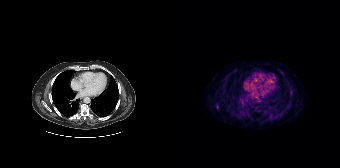
{"modality":"PSMA PET/CT","view":"axial","tracer":"[18F]PSMA-1007","image_size":[340,168],"boxes_on":"pet_panel","coord_format":"x0,y0,x1,y1","partial":true,"lesion_bboxes":[],"small_foci_centers":[[217,106],[291,92],[259,110]]}